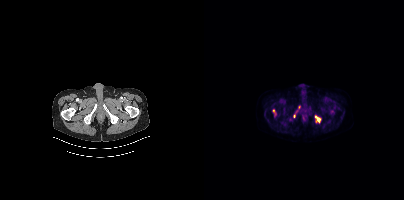
Coordinates are pixels of the whole 404×200 image, on the PET (right) panel. PSMA-avid tumor lesion bounding box (x0,y0,x1,y1): [315,115,320,122]. Small PSMA-avid foci (2 to 4 PET voxels across) near (center x, center y): (299, 107), (273, 110), (296, 111), (294, 116).